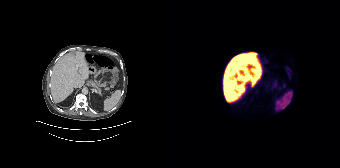
Technique: Two-panel axial: CT | PSMA PET, [18F]PSMA-1007 tracer. slice position z = -1194 mm.
Findings: No PSMA-avid tumor lesions on this slice.